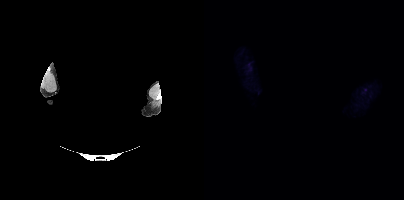
De-identified by setting a box covering the face to black before release. Paired axial CT (left) and PSMA PET (right), [18F]PSMA-1007 tracer. This slice has no annotated PSMA-avid lesion.